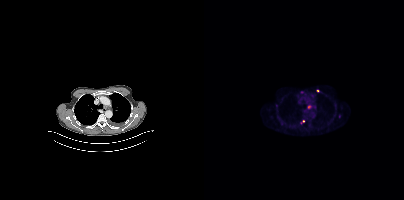
{"image_size":[404,200],"boxes_on":"pet_panel","coord_format":"x0,y0,x1,y1","lesion_bboxes":[[307,105,311,108],[300,121,304,124]],"small_foci_centers":[[317,90],[301,91]],"modality":"PSMA PET/CT","view":"axial","tracer":"[18F]PSMA-1007"}